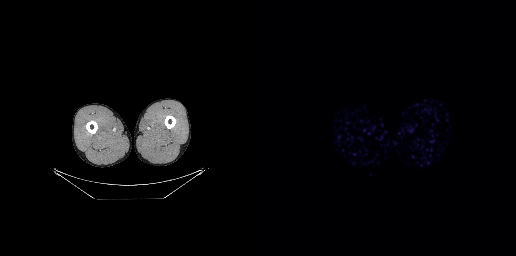
This slice has no annotated PSMA-avid lesion.